modality: PSMA PET/CT | tracer: [68Ga]Ga-PSMA-11 | view: axial | PET matrix: 256×256
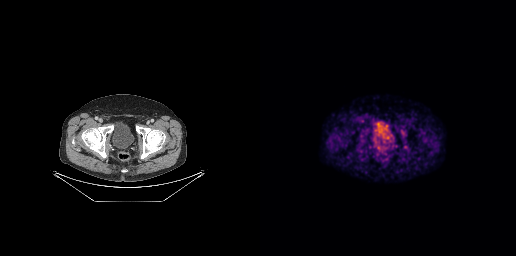
Coordinates are pixels of the whole 516×256 image, on the PET (right) panel. Small PSMA-avid focus (2 to 4 PET voxels across) near (center x, center y): (405, 146).